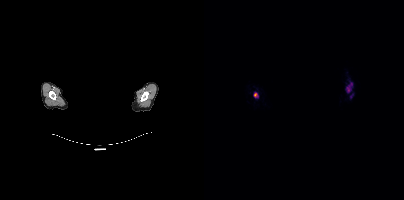
Coordinates are pixels of the whole 404×200 image, on the PET (right) panel. (showing 2 of 3 foci) PSMA-avid tumor lesion bounding boxes (x0,y0,x1,y1): [346,84,352,92]; [254,92,258,97]. Two-panel axial: CT | PSMA PET, 18F-PSMA tracer. An anonymization step blacked out a rectangle over the head in this scan.